The face region was removed for patient privacy by blanking a rectangle over the head. Two-panel axial: CT | PSMA PET, [68Ga]Ga-PSMA-11 tracer. PET matrix 168×168, 4.1 mm in-plane voxel size.
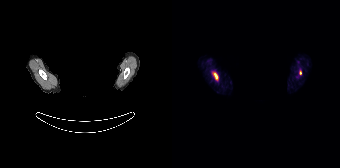
Coordinates are pixels of the whole 340×168 image, on the PET (right) panel. PSMA-avid tumor lesion bounding boxes:
| # | x0 | y0 | x1 | y1 |
|---|---|---|---|---|
| 1 | 212 | 72 | 218 | 80 |
| 2 | 299 | 70 | 301 | 74 |